- Left: CT. Right: PSMA PET, same axial level, 18F tracer
- acquired on Siemens Biograph mCT Flow 20
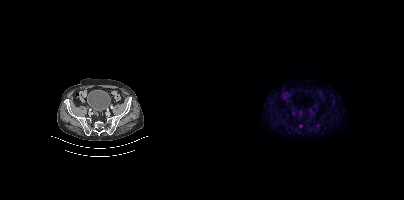
Findings: Negative for PSMA-avid disease on this slice.